- Two-panel axial: CT | PSMA PET, 18F tracer
- slice 289 of 415
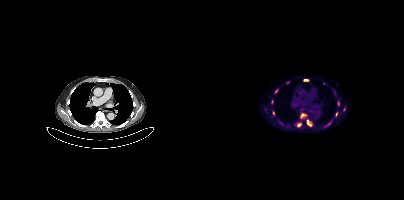
Findings: Coordinates are pixels of the whole 404×200 image, on the PET (right) panel. (showing 11 of 13 foci) PSMA-avid tumor lesion bounding boxes (x1, y1, x2, y2): x1=307 y1=120 x2=312 y2=126 / x1=300 y1=113 x2=306 y2=118 / x1=297 y1=123 x2=301 y2=126 / x1=303 y1=79 x2=308 y2=81 / x1=275 y1=89 x2=277 y2=93. Small PSMA-avid foci (2 to 4 PET voxels across) near (center x, center y): (328, 123) / (273, 112) / (336, 113) / (338, 103) / (272, 101) / (287, 82).